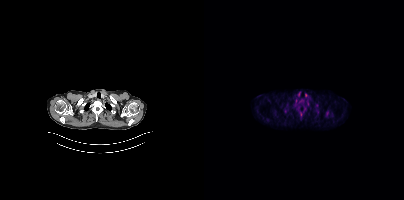
Coordinates are pixels of the whole 404×200 image, on the PET (right) panel. PSMA-avid tumor lesion bounding box (x0, y0)-(x1, y1): (326, 111)-(328, 116). Small PSMA-avid focus (2 to 4 PET voxels across) near (center x, center y): (317, 111).